- Left: CT. Right: PSMA PET, same axial level, 18F-PSMA tracer
- slice position z = -1407 mm
- PET matrix 200×200, 4.1 mm in-plane voxel size
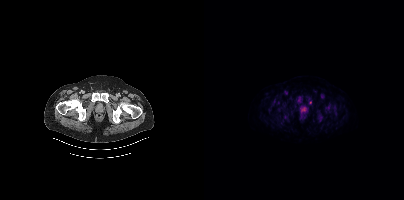
Findings: Coordinates are pixels of the whole 404×200 image, on the PET (right) panel. (showing 8 of 9 foci) PSMA-avid tumor lesion bounding boxes (x1, y1, x2, y2): x1=317 y1=114 x2=322 y2=119 / x1=297 y1=97 x2=301 y2=103 / x1=301 y1=107 x2=306 y2=112 / x1=271 y1=102 x2=274 y2=106 / x1=278 y1=107 x2=281 y2=111. Small PSMA-avid foci (2 to 4 PET voxels across) near (center x, center y): (335, 114) / (327, 107) / (309, 98).